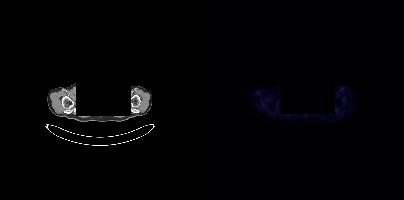
Facial anatomy redacted by setting a rectangular region of the head to black. Left: CT. Right: PSMA PET, same axial level, [18F]PSMA-1007 tracer. Acquired on Siemens Biograph mCT Flow 20. Slice 337 of 393. No PSMA-avid tumor lesions on this slice.